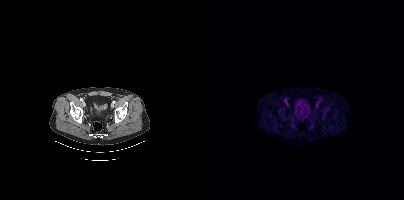
{"modality":"PSMA PET/CT","view":"axial","tracer":"[18F]PSMA-1007","image_size":[404,200],"boxes_on":"pet_panel","coord_format":"x0,y0,x1,y1","psma_avid_lesions":false}